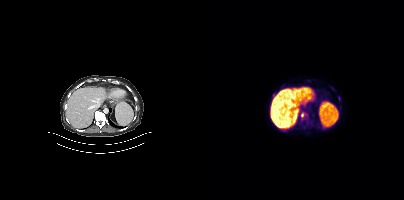
Coordinates are pixels of the whole 404×200 image, on the PET (right) panel. Small PSMA-avid focus (2 to 4 PET voxels across) near (center x, center y): (302, 114).